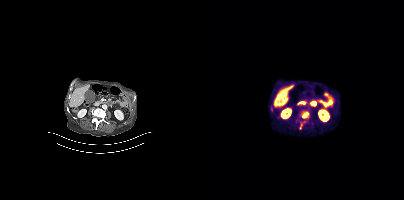
{"image_size":[404,200],"boxes_on":"pet_panel","coord_format":"x0,y0,x1,y1","lesion_bboxes":[[296,111,309,129]],"modality":"PSMA PET/CT","view":"axial","tracer":"18F-PSMA"}